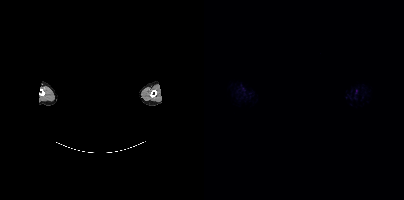
Any black rectangle over the head is a privacy mask, not anatomy.
No tumor lesions annotated on this slice.